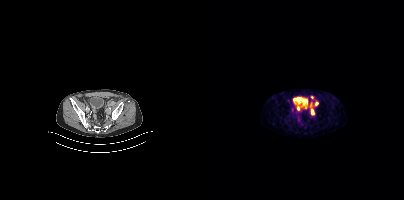
Paired axial CT (left) and PSMA PET (right), 68Ga-PSMA tracer. Acquired on Siemens Biograph mCT Flow 20. Slice position z = -1372 mm. Coordinates are pixels of the whole 404×200 image, on the PET (right) panel. PSMA-avid tumor lesion bounding boxes (x1, y1, x2, y2): x1=310 y1=105 x2=314 y2=115 | x1=315 y1=101 x2=318 y2=105 | x1=297 y1=106 x2=299 y2=110. Small PSMA-avid foci (2 to 4 PET voxels across) near (center x, center y): (312, 97) | (306, 107).